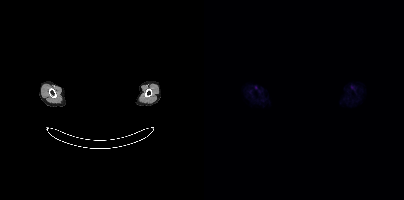
This slice has no annotated PSMA-avid lesion. Paired axial CT (left) and PSMA PET (right), 18F tracer. Slice position z = -1036 mm. An anonymization step blacked out a rectangle over the head in this scan.